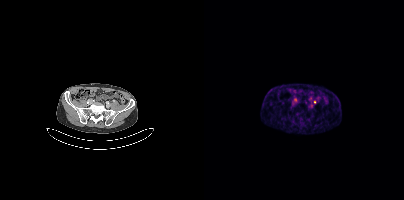
Coordinates are pixels of the whole 404×200 image, on the PET (right) panel. (showing 1 of 2 foci) Small PSMA-avid focus (2 to 4 PET voxels across) near (center x, center y): (314, 102). Two-panel axial: CT | PSMA PET, 68Ga tracer. Slice position z = -783 mm. PET matrix 200×200, 4.1 mm in-plane voxel size.